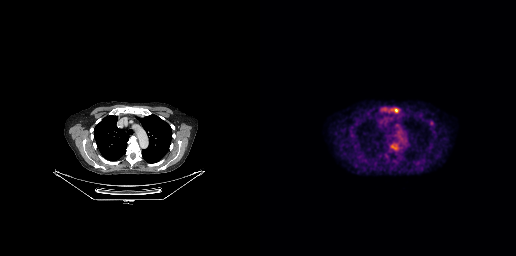
Coordinates are pixels of the whole 516×256 image, on the PET (right) panel. (showing 2 of 3 foci) PSMA-avid tumor lesion bounding boxes (x0,y0,x1,y1): [394,108,398,112] [391,145,396,149]. Paired axial CT (left) and PSMA PET (right), 18F-PSMA tracer. Slice 232 of 299. PET matrix 256×256, 2.7 mm in-plane voxel size.